modality: PSMA PET/CT | tracer: [18F]PSMA-1007 | view: axial
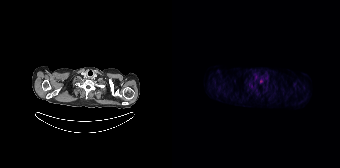
This slice has no annotated PSMA-avid lesion.